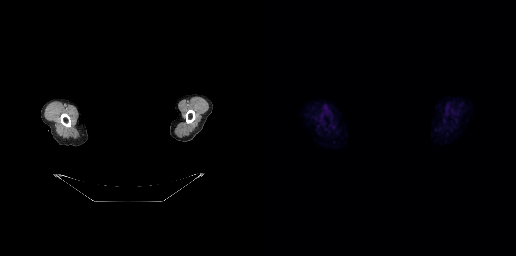
Technique: Left: CT. Right: PSMA PET, same axial level, [18F]PSMA-1007 tracer. acquired on GE Discovery 690. slice position z = -71 mm.
Note: Head region blanked for anonymization (face removed).
Findings: No PSMA-avid tumor lesions on this slice.